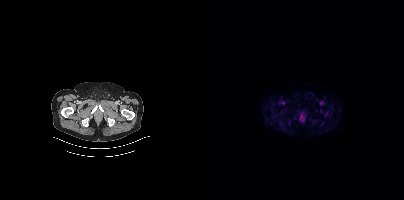
No tumor lesions annotated on this slice.